deidentification: rectangular block over head set to black | modality: PSMA PET/CT | tracer: [68Ga]Ga-PSMA-11 | view: axial | PET matrix: 200×200
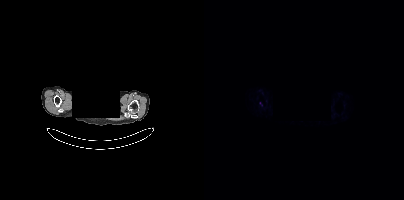
Only PSMA-avid lesion pieces thinner than 2 PET voxels on this slice (not listed).